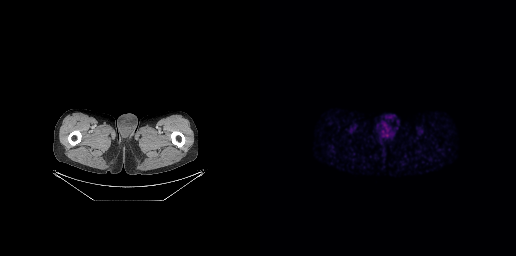
Two-panel axial: CT | PSMA PET, 68Ga tracer. Acquired on GE Discovery 690. This slice has no annotated PSMA-avid lesion.